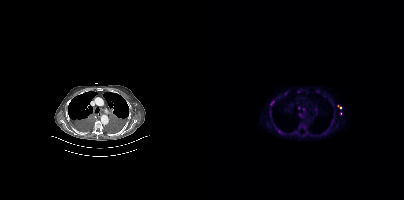
{"modality":"PSMA PET/CT","view":"axial","tracer":"18F-PSMA","image_size":[404,200],"boxes_on":"pet_panel","coord_format":"x0,y0,x1,y1","partial":true,"lesion_bboxes":[[270,101,274,105],[278,130,282,133]],"small_foci_centers":[[303,109],[300,114],[324,132],[298,91],[296,132],[285,93],[298,107],[340,107]]}